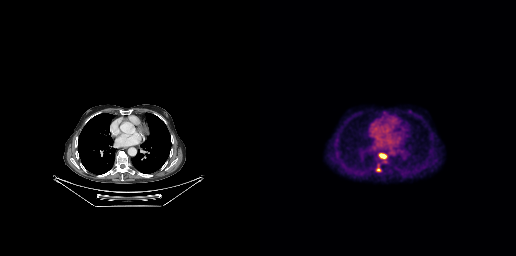
Findings: Coordinates are pixels of the whole 516×256 image, on the PET (right) panel. PSMA-avid tumor lesion bounding boxes (x0,y0,x1,y1): [376,165,381,172] [380,154,385,157].
- Two-panel axial: CT | PSMA PET, 18F tracer
- acquired on GE Discovery 690
- PET matrix 256×256, 2.7 mm in-plane voxel size